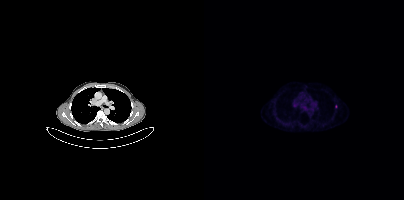
Technique: Left: CT. Right: PSMA PET, same axial level, 68Ga tracer. slice 282 of 409. PET matrix 200×200, 4.1 mm in-plane voxel size.
Findings: Coordinates are pixels of the whole 404×200 image, on the PET (right) panel. Small PSMA-avid focus (2 to 4 PET voxels across) near (center x, center y): (335, 106).